Technique: Paired axial CT (left) and PSMA PET (right), [18F]PSMA-1007 tracer. acquired on Siemens Biograph mCT Flow 20.
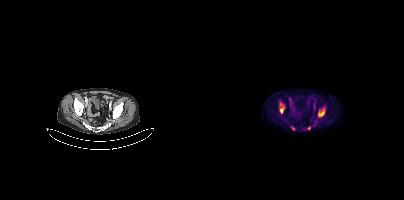
Findings: Coordinates are pixels of the whole 404×200 image, on the PET (right) panel. (showing 3 of 4 foci) PSMA-avid tumor lesion bounding boxes (x0, y0)-(x1, y1): (318, 107)-(325, 116) | (279, 102)-(284, 113). Small PSMA-avid focus (2 to 4 PET voxels across) near (center x, center y): (292, 128).